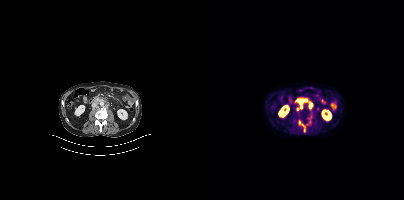
Coordinates are pixels of the whole 404×200 image, on the PET (right) panel. PSMA-avid tumor lesion bounding box (x0,y0,x1,y1): [297,99,307,108]. Small PSMA-avid foci (2 to 4 PET voxels across) near (center x, center y): (310, 105) (299, 122) (303, 125) (304, 130) (297, 108).